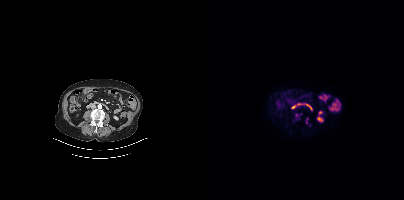
Coordinates are pixels of the whole 404×200 image, on the PET (right) panel. (showing 2 of 3 foci) Small PSMA-avid foci (2 to 4 PET voxels across) near (center x, center y): (296, 115) | (306, 122).